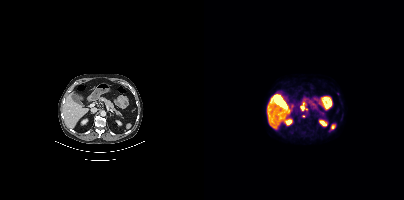
Coordinates are pixels of the whole 404×200 image, on the PET (right) panel. (showing 1 of 3 foci) Small PSMA-avid focus (2 to 4 PET voxels across) near (center x, center y): (302, 107).